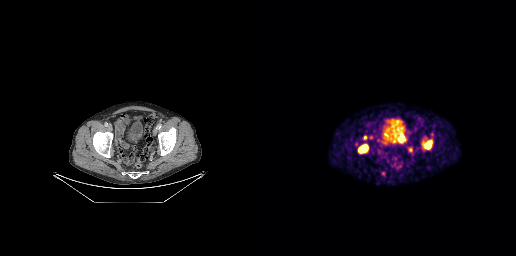
{"modality":"PSMA PET/CT","view":"axial","tracer":"[68Ga]Ga-PSMA-11","image_size":[516,256],"boxes_on":"pet_panel","coord_format":"x0,y0,x1,y1","partial":true,"lesion_bboxes":[[359,144,367,152],[424,142,431,149],[398,134,404,142],[381,172,385,175]],"small_foci_centers":[[365,137]]}